Two-panel axial: CT | PSMA PET, [18F]PSMA-1007 tracer. Acquired on Siemens Biograph mCT Flow 20.
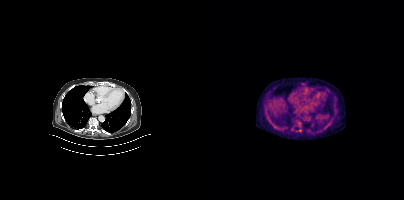
Coordinates are pixels of the whole 404×200 image, on the PET (right) panel. Small PSMA-avid focus (2 to 4 PET voxels across) near (center x, center y): (299, 130).